- Paired axial CT (left) and PSMA PET (right), [18F]PSMA-1007 tracer
- slice 47 of 438
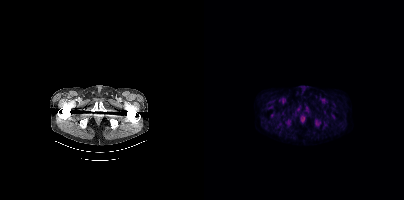
Findings: No PSMA-avid tumor lesions on this slice.